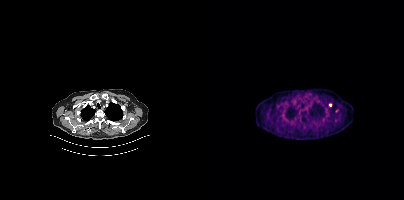
Coordinates are pixels of the whole 404×200 image, on the PET (right) panel. Small PSMA-avid focus (2 to 4 PET voxels across) near (center x, center y): (330, 105). Paired axial CT (left) and PSMA PET (right), [18F]PSMA-1007 tracer.